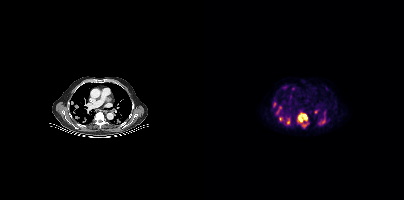
{"modality":"PSMA PET/CT","view":"axial","tracer":"18F","image_size":[404,200],"boxes_on":"pet_panel","coord_format":"x0,y0,x1,y1","partial":true,"lesion_bboxes":[[297,113,307,127],[276,106,281,113],[324,111,325,115]],"small_foci_centers":[[280,118],[288,120],[323,121],[274,104],[292,88],[315,111]]}